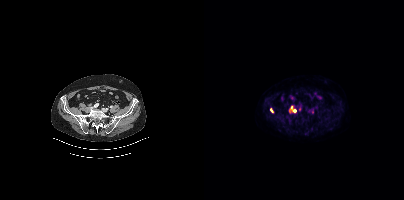
- Paired axial CT (left) and PSMA PET (right), 18F tracer
Findings: Coordinates are pixels of the whole 404×200 image, on the PET (right) panel. PSMA-avid tumor lesion bounding box (x0, y0)-(x1, y1): (290, 106)-(295, 111). Small PSMA-avid focus (2 to 4 PET voxels across) near (center x, center y): (271, 110).